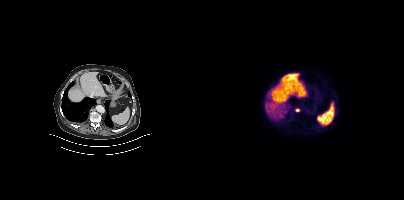
{"modality":"PSMA PET/CT","view":"axial","tracer":"18F","image_size":[404,200],"boxes_on":"pet_panel","coord_format":"x0,y0,x1,y1","lesion_bboxes":[],"small_foci_centers":[[297,110]]}